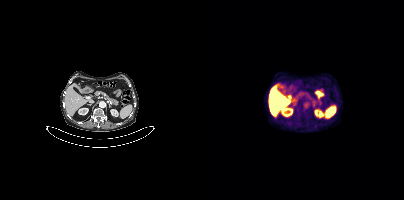
Two-panel axial: CT | PSMA PET, 18F-PSMA tracer. Slice position z = -1354 mm. This slice has no annotated PSMA-avid lesion.